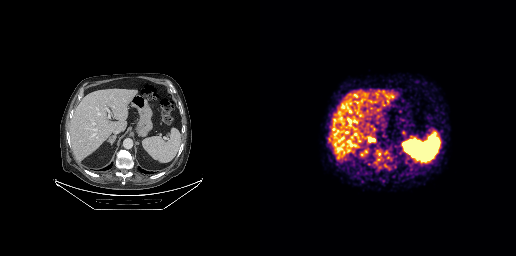
Left: CT. Right: PSMA PET, same axial level, 68Ga-PSMA tracer. Slice 152 of 263. PET matrix 256×256, 2.7 mm in-plane voxel size. Coordinates are pixels of the whole 516×256 image, on the PET (right) panel. Small PSMA-avid foci (2 to 4 PET voxels across) near (center x, center y): (379, 154); (386, 152); (378, 159); (388, 157).